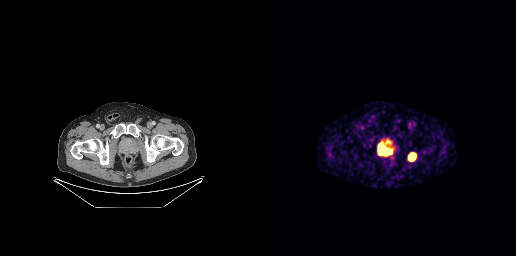
Two-panel axial: CT | PSMA PET, 68Ga-PSMA tracer. Acquired on GE Discovery 690. PET matrix 256×256, 2.7 mm in-plane voxel size.
Coordinates are pixels of the whole 516×256 image, on the PET (right) panel. PSMA-avid tumor lesion bounding boxes:
| # | x0 | y0 | x1 | y1 |
|---|---|---|---|---|
| 1 | 378 | 143 | 392 | 155 |
| 2 | 408 | 152 | 416 | 161 |
Small PSMA-avid focus (2 to 4 PET voxels across) near (center x, center y): (388, 141).